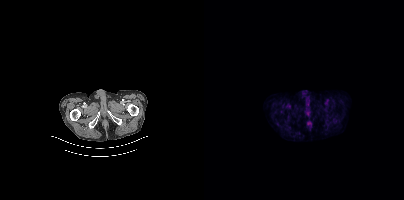
Coordinates are pixels of the whole 404×200 image, on the PET (right) panel. Small PSMA-avid focus (2 to 4 PET voxels across) near (center x, center y): (281, 111).
modality: PSMA PET/CT | tracer: [18F]PSMA-1007 | view: axial | PET matrix: 200×200